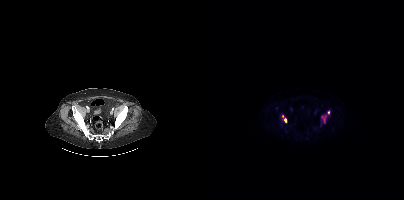
Coordinates are pixels of the whole 404×200 image, on the PET (right) panel. (showing 3 of 4 foci) PSMA-avid tumor lesion bounding boxes (x0, y0)-(x1, y1): (321, 115)-(326, 123) | (284, 118)-(286, 122). Small PSMA-avid focus (2 to 4 PET voxels across) near (center x, center y): (328, 112). Paired axial CT (left) and PSMA PET (right), 18F-PSMA tracer. PET matrix 200×200, 4.1 mm in-plane voxel size.